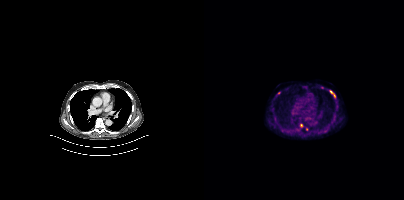
{"modality":"PSMA PET/CT","view":"axial","tracer":"[18F]PSMA-1007","image_size":[404,200],"boxes_on":"pet_panel","coord_format":"x0,y0,x1,y1","lesion_bboxes":[[330,90,335,97]],"small_foci_centers":[[301,125],[278,92],[306,129]]}